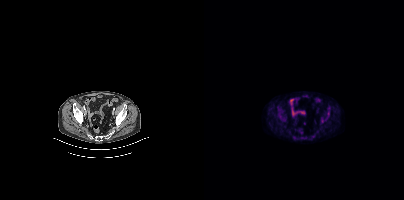
{"modality":"PSMA PET/CT","view":"axial","tracer":"18F","image_size":[404,200],"boxes_on":"pet_panel","coord_format":"x0,y0,x1,y1","lesion_bboxes":[[321,117,327,123]]}